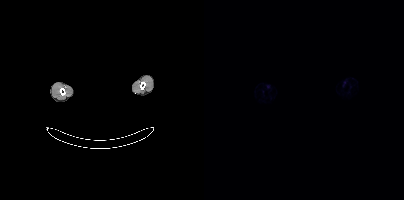
Head region blanked for anonymization (face removed).
This slice has no annotated PSMA-avid lesion.